- Two-panel axial: CT | PSMA PET, 18F-PSMA tracer
- acquired on GE Discovery 690
- PET matrix 256×256, 2.7 mm in-plane voxel size
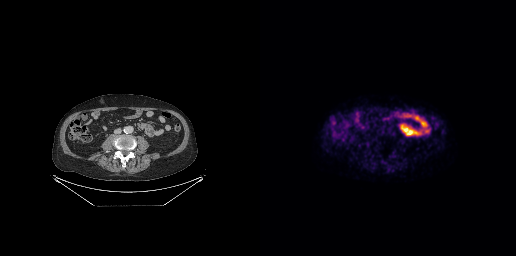
Findings: This slice has no annotated PSMA-avid lesion.